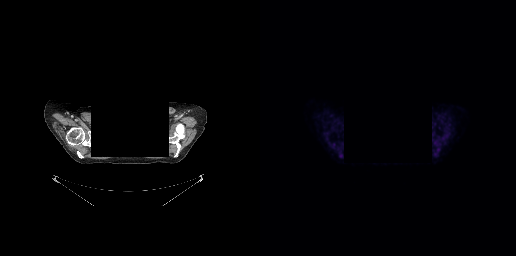
{"modality":"PSMA PET/CT","view":"axial","tracer":"[18F]PSMA-1007","image_size":[516,256],"boxes_on":"pet_panel","coord_format":"x0,y0,x1,y1","psma_avid_lesions":false,"de-identification":"head region blanked (face removed)"}